modality: PSMA PET/CT | tracer: [18F]PSMA-1007 | view: axial
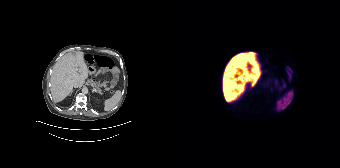
Negative for PSMA-avid disease on this slice.